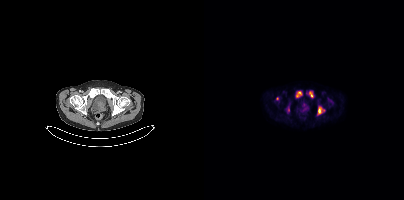
Paired axial CT (left) and PSMA PET (right), [18F]PSMA-1007 tracer. Acquired on Siemens Biograph mCT Flow 20. Slice position z = -1492 mm.
Coordinates are pixels of the whole 404×200 image, on the PET (right) panel. PSMA-avid tumor lesion bounding boxes:
| # | x0 | y0 | x1 | y1 |
|---|---|---|---|---|
| 1 | 296 | 91 | 302 | 97 |
| 2 | 309 | 91 | 313 | 97 |
Small PSMA-avid foci (2 to 4 PET voxels across) near (center x, center y): (277, 98); (288, 109); (319, 109).